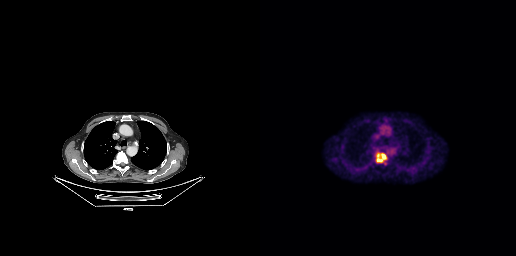
modality: PSMA PET/CT | tracer: [18F]PSMA-1007 | view: axial | PET matrix: 256×256
Coordinates are pixels of the whole 516×256 image, on the PET (right) panel. (showing 2 of 3 foci) PSMA-avid tumor lesion bounding boxes (x0, y0)-(x1, y1): (382, 154)-(385, 158); (377, 159)-(381, 161).